Technique: Paired axial CT (left) and PSMA PET (right), 18F-PSMA tracer. slice 106 of 433. PET matrix 200×200, 4.1 mm in-plane voxel size.
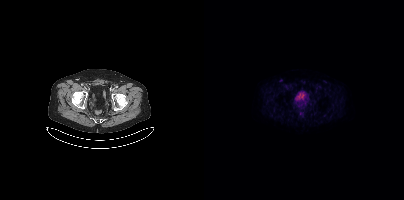
Findings: No tumor lesions annotated on this slice.